- Two-panel axial: CT | PSMA PET, [18F]PSMA-1007 tracer
- acquired on Siemens Biograph mCT Flow 20
- PET matrix 200×200, 4.1 mm in-plane voxel size
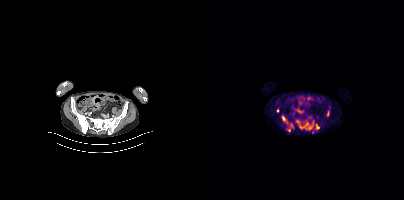
Findings: Coordinates are pixels of the whole 404×200 image, on the PET (right) panel. (showing 6 of 7 foci) PSMA-avid tumor lesion bounding boxes (x1, y1, x2, y2): x1=296 y1=120 x2=313 y2=130 | x1=287 y1=125 x2=293 y2=131 | x1=316 y1=124 x2=318 y2=129 | x1=327 y1=111 x2=329 y2=115. Small PSMA-avid foci (2 to 4 PET voxels across) near (center x, center y): (277, 110) | (283, 118).